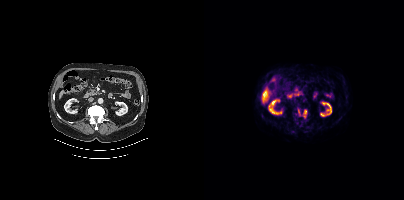
Paired axial CT (left) and PSMA PET (right), 18F-PSMA tracer. Acquired on Siemens Biograph mCT Flow 20. PET matrix 200×200, 4.1 mm in-plane voxel size. Coordinates are pixels of the whole 404×200 image, on the PET (right) panel. PSMA-avid tumor lesion bounding boxes (x0,y0,x1,y1): [303,109,306,117], [298,109,300,115].